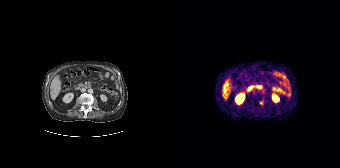
Two-panel axial: CT | PSMA PET, 68Ga tracer. PET matrix 168×168, 4.1 mm in-plane voxel size. Coordinates are pixels of the whole 340×168 image, on the PET (right) panel. PSMA-avid tumor lesion bounding box (x0,y0,x1,y1): [225,83,228,87]. Small PSMA-avid focus (2 to 4 PET voxels across) near (center x, center y): (261, 103).